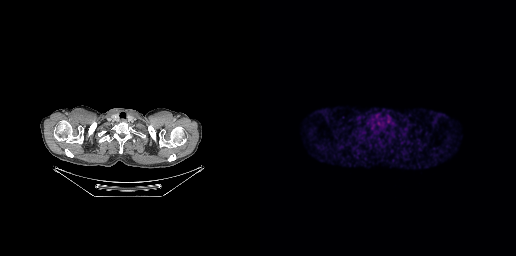
Technique: Left: CT. Right: PSMA PET, same axial level, 18F tracer. PET matrix 256×256, 2.7 mm in-plane voxel size.
Findings: No tumor lesions annotated on this slice.